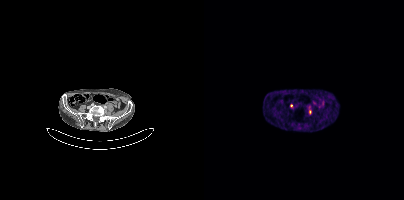
Coordinates are pixels of the whole 404×200 image, on the PET (right) panel. PSMA-avid tumor lesion bounding boxes:
| # | x0 | y0 | x1 | y1 |
|---|---|---|---|---|
| 1 | 309 | 110 | 311 | 114 |
Paired axial CT (left) and PSMA PET (right), 68Ga tracer. Slice position z = -942 mm.